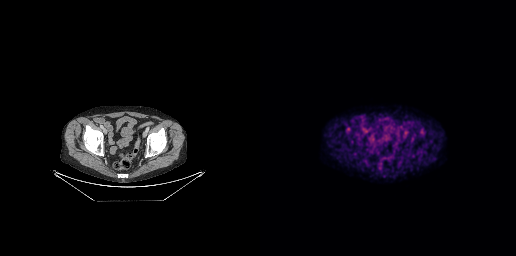
Coordinates are pixels of the whole 516×256 image, on the PET (right) panel. Small PSMA-avid focus (2 to 4 PET voxels across) near (center x, center y): (422, 131).
modality: PSMA PET/CT | tracer: 18F-PSMA | view: axial